- Paired axial CT (left) and PSMA PET (right), 18F tracer
- acquired on Siemens Biograph mCT Flow 20
- slice 204 of 389
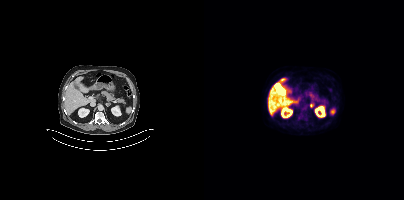
Findings: Coordinates are pixels of the whole 404×200 image, on the PET (right) panel. PSMA-avid tumor lesion bounding box (x0, y0)-(x1, y1): (310, 103)-(313, 107).